Technique: Paired axial CT (left) and PSMA PET (right), [68Ga]Ga-PSMA-11 tracer. PET matrix 168×168, 4.1 mm in-plane voxel size.
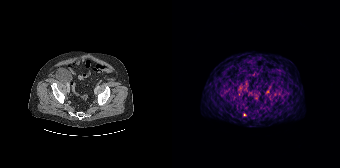
Findings: Coordinates are pixels of the whole 340×168 image, on the PET (right) panel. Small PSMA-avid focus (2 to 4 PET voxels across) near (center x, center y): (244, 114).